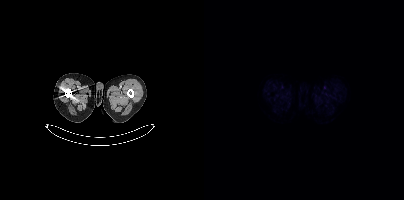
Paired axial CT (left) and PSMA PET (right), 18F-PSMA tracer. PET matrix 200×200, 4.1 mm in-plane voxel size. Negative for PSMA-avid disease on this slice.